Left: CT. Right: PSMA PET, same axial level, 18F tracer. Slice 346 of 429.
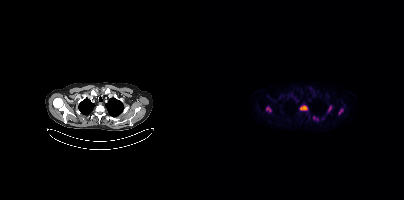
Coordinates are pixels of the whole 404×200 image, on the PET (right) panel. PSMA-avid tumor lesion bounding boxes (x0, y0)-(x1, y1): (300, 105)-(307, 110) | (328, 106)-(331, 111) | (339, 109)-(342, 114) | (313, 117)-(318, 120) | (266, 107)-(270, 111).